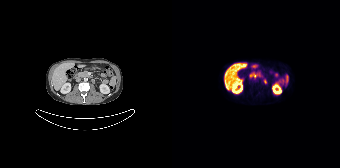
Left: CT. Right: PSMA PET, same axial level, 18F-PSMA tracer. Acquired on Siemens Biograph 64-4R TruePoint. Slice 76 of 165. Negative for PSMA-avid disease on this slice.